- Paired axial CT (left) and PSMA PET (right), [18F]PSMA-1007 tracer
- PET matrix 200×200, 4.1 mm in-plane voxel size
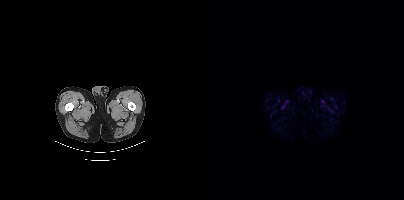
Findings: Negative for PSMA-avid disease on this slice.